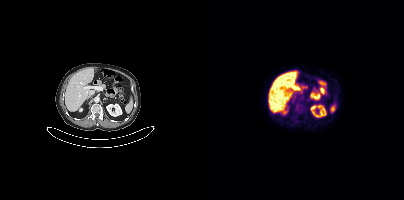
Technique: Paired axial CT (left) and PSMA PET (right), [18F]PSMA-1007 tracer. acquired on Siemens Biograph mCT Flow 20.
Findings: This slice has no annotated PSMA-avid lesion.